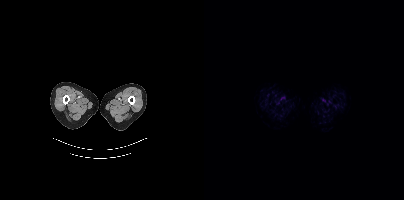
This slice has no annotated PSMA-avid lesion.